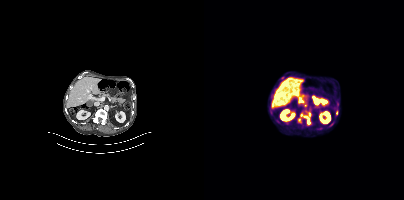
Coordinates are pixels of the whole 404×200 image, on the PET (right) panel. (showing 3 of 5 foci) PSMA-avid tumor lesion bounding box (x0, y0)-(x1, y1): (304, 113)-(311, 121). Small PSMA-avid foci (2 to 4 PET voxels across) near (center x, center y): (336, 112) | (331, 124).